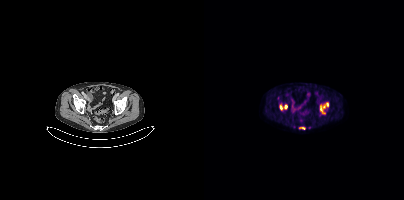
Findings: Coordinates are pixels of the whole 404×200 image, on the PET (right) panel. PSMA-avid tumor lesion bounding boxes (x0, y0)-(x1, y1): (320, 102)-(329, 114); (279, 105)-(282, 110); (299, 127)-(305, 129). Small PSMA-avid focus (2 to 4 PET voxels across) near (center x, center y): (285, 106).
Technique: Two-panel axial: CT | PSMA PET, [18F]PSMA-1007 tracer. slice position z = -228 mm.